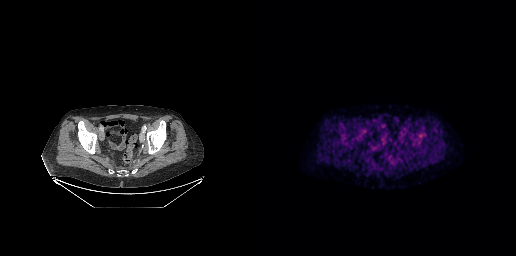
No PSMA-avid tumor lesions on this slice.